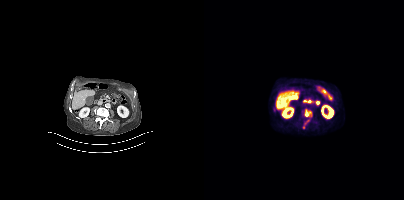
Technique: Two-panel axial: CT | PSMA PET, [18F]PSMA-1007 tracer.
Findings: Coordinates are pixels of the whole 404×200 image, on the PET (right) panel. (showing 4 of 5 foci) PSMA-avid tumor lesion bounding box (x0, y0)-(x1, y1): (304, 109)-(311, 117). Small PSMA-avid foci (2 to 4 PET voxels across) near (center x, center y): (274, 109); (303, 127); (307, 120).